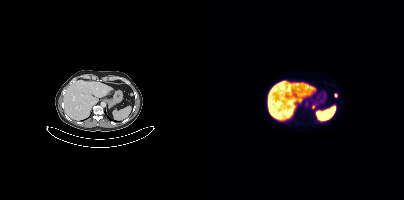
{"modality":"PSMA PET/CT","view":"axial","tracer":"[18F]PSMA-1007","image_size":[404,200],"boxes_on":"pet_panel","coord_format":"x0,y0,x1,y1","lesion_bboxes":[],"small_foci_centers":[[313,106],[335,95]]}